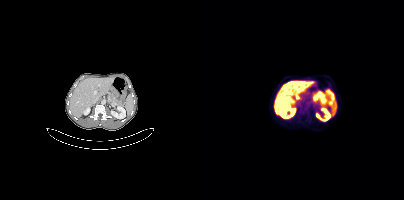
Coordinates are pixels of the whole 404×200 image, on the PET (right) panel. PSMA-avid tumor lesion bounding box (x1, y1, x2, y2): x1=299 y1=105 x2=307 y2=113.